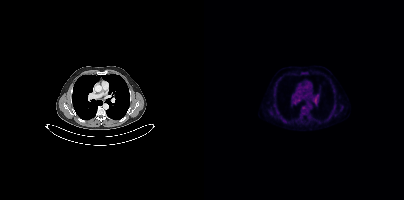
{"modality":"PSMA PET/CT","view":"axial","tracer":"[18F]PSMA-1007","image_size":[404,200],"boxes_on":"pet_panel","coord_format":"x0,y0,x1,y1","psma_avid_lesions":false}